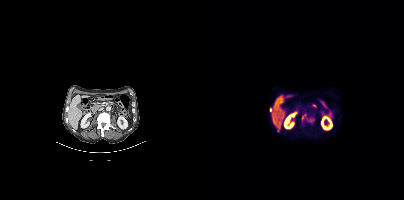
Left: CT. Right: PSMA PET, same axial level, 18F-PSMA tracer. Acquired on Siemens Biograph mCT Flow 20. Slice 186 of 435. Coordinates are pixels of the whole 404×200 image, on the PET (right) panel. (showing 3 of 4 foci) PSMA-avid tumor lesion bounding box (x0, y0)-(x1, y1): (301, 113)-(308, 121). Small PSMA-avid foci (2 to 4 PET voxels across) near (center x, center y): (311, 120); (270, 110).